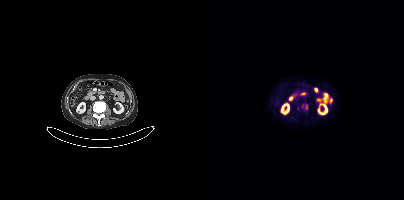
Findings: Coordinates are pixels of the whole 404×200 image, on the PET (right) panel. PSMA-avid tumor lesion bounding box (x0,y0,x1,y1): [306,104,307,109]. Small PSMA-avid focus (2 to 4 PET voxels across) near (center x, center y): (302, 105).
Technique: Left: CT. Right: PSMA PET, same axial level, [18F]PSMA-1007 tracer. acquired on Siemens Biograph mCT Flow 20. slice 163 of 391. PET matrix 200×200, 4.1 mm in-plane voxel size.